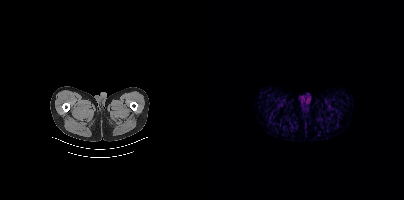
Negative for PSMA-avid disease on this slice.